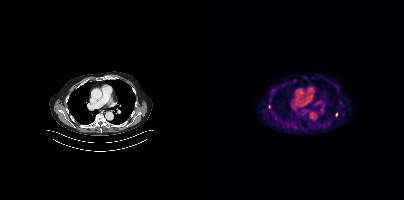
Technique: Left: CT. Right: PSMA PET, same axial level, [18F]PSMA-1007 tracer.
Findings: Coordinates are pixels of the whole 404×200 image, on the PET (right) panel. Small PSMA-avid foci (2 to 4 PET voxels across) near (center x, center y): (336, 114) / (269, 106).